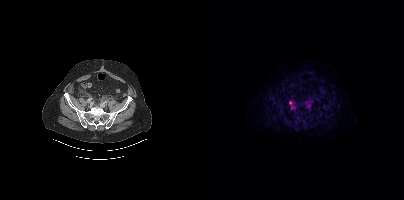
Coordinates are pixels of the whole 404×200 image, on the PET (right) panel. (showing 1 of 2 foci) PSMA-avid tumor lesion bounding box (x0, y0)-(x1, y1): (289, 100)-(294, 109).